Two-panel axial: CT | PSMA PET, 18F-PSMA tracer. Slice 365 of 466.
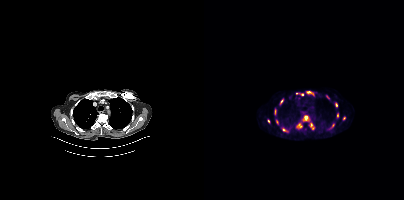
Coordinates are pixels of the whole 404×200 image, on the PET (right) panel. (showing 14 of 15 foci) PSMA-avid tumor lesion bounding boxes (x0,y0,x1,y1): [306,91,314,96] [303,115,309,120] [296,92,304,96] [297,123,302,128] [310,123,314,129] [274,109,276,114] [276,119,278,124] [267,119,270,123]. Small PSMA-avid foci (2 to 4 PET voxels across) near (center x, center y): (336, 104) (283, 129) (344, 118) (328, 97) (333, 125) (280, 103).